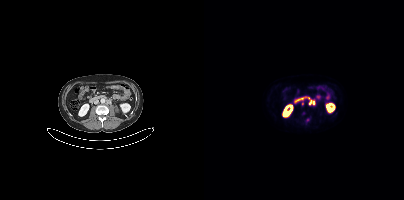
Coordinates are pixels of the whole 404×200 image, on the PET (right) panel. (showing 2 of 3 foci) PSMA-avid tumor lesion bounding box (x0, y0)-(x1, y1): (310, 100)-(314, 103). Small PSMA-avid focus (2 to 4 PET voxels across) near (center x, center y): (302, 103).